Technique: Left: CT. Right: PSMA PET, same axial level, [18F]PSMA-1007 tracer. acquired on Siemens Biograph mCT Flow 20. slice position z = -1320 mm.
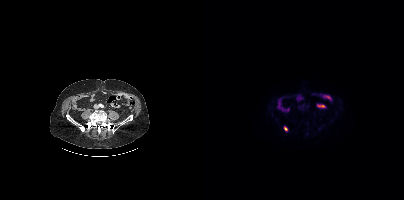
Findings: Coordinates are pixels of the whole 404×200 image, on the PET (right) panel. Small PSMA-avid focus (2 to 4 PET voxels across) near (center x, center y): (285, 128).